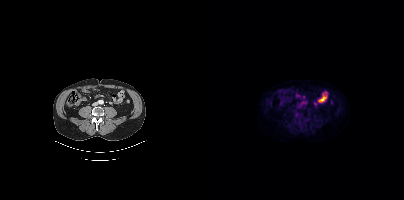
Technique: Two-panel axial: CT | PSMA PET, 18F-PSMA tracer. acquired on Siemens Biograph mCT Flow 20. slice 153 of 438.
Findings: Negative for PSMA-avid disease on this slice.